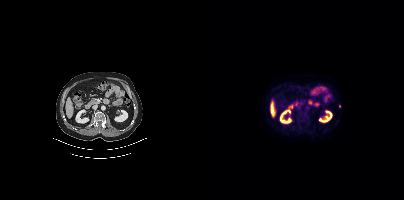
{"image_size":[404,200],"boxes_on":"pet_panel","coord_format":"x0,y0,x1,y1","lesion_bboxes":[],"small_foci_centers":[[339,106]],"modality":"PSMA PET/CT","view":"axial","tracer":"18F"}